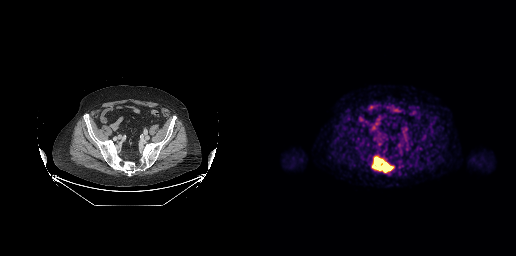
Paired axial CT (left) and PSMA PET (right), 18F-PSMA tracer. Acquired on GE Discovery 690. PET matrix 256×256, 2.7 mm in-plane voxel size. Coordinates are pixels of the whole 516×256 image, on the PET (right) panel. PSMA-avid tumor lesion bounding box (x0,y0,x1,y1): [372,156,393,172].